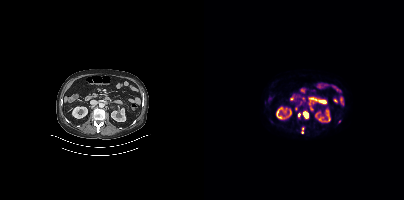
Coordinates are pixels of the whole 404×200 image, on the PET (right) panel. PSMA-avid tumor lesion bounding box (x1, y1, x2, y2): x1=303 y1=111 x2=308 y2=118. Small PSMA-avid foci (2 to 4 PET voxels across) near (center x, center y): (299, 114) / (302, 132) / (302, 128). Left: CT. Right: PSMA PET, same axial level, 18F tracer. PET matrix 200×200, 4.1 mm in-plane voxel size.